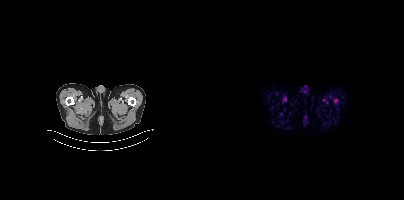
Findings: Coordinates are pixels of the whole 404×200 image, on the PET (right) panel. Small PSMA-avid focus (2 to 4 PET voxels across) near (center x, center y): (335, 101).
- Left: CT. Right: PSMA PET, same axial level, 18F-PSMA tracer
- PET matrix 200×200, 4.1 mm in-plane voxel size